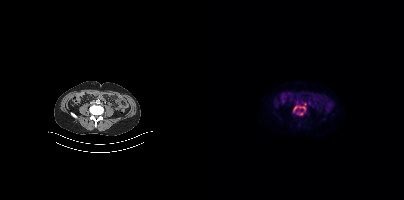
{"modality":"PSMA PET/CT","view":"axial","tracer":"[18F]PSMA-1007","image_size":[404,200],"boxes_on":"pet_panel","coord_format":"x0,y0,x1,y1","lesion_bboxes":[[293,103,305,111]],"small_foci_centers":[[300,114]]}